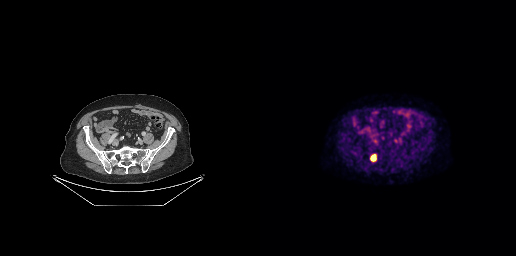
Coordinates are pixels of the whole 516×256 image, on the PET (right) panel. PSMA-avid tumor lesion bounding box (x0, y0)-(x1, y1): (370, 154)-(376, 161). Small PSMA-avid focus (2 to 4 PET voxels across) near (center x, center y): (395, 140).